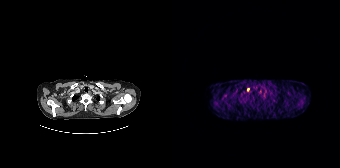
Coordinates are pixels of the whole 340×168 image, on the PET (right) panel. Small PSMA-avid focus (2 to 4 PET voxels across) near (center x, center y): (248, 89). Left: CT. Right: PSMA PET, same axial level, [68Ga]Ga-PSMA-11 tracer.